Paired axial CT (left) and PSMA PET (right), 18F tracer. Slice 159 of 401. PET matrix 200×200, 4.1 mm in-plane voxel size.
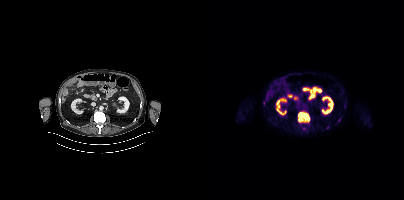
Coordinates are pixels of the whole 404×200 image, on the PET (right) panel. PSMA-avid tumor lesion bounding box (x1, y1, x2, y2): x1=298 y1=112 x2=309 y2=121. Small PSMA-avid focus (2 to 4 PET voxels across) near (center x, center y): (303, 128).